- Two-panel axial: CT | PSMA PET, [68Ga]Ga-PSMA-11 tracer
- slice 27 of 299
- PET matrix 256×256, 2.7 mm in-plane voxel size
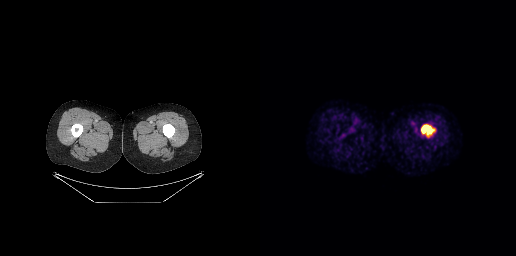
Findings: Coordinates are pixels of the whole 516×256 image, on the PET (right) panel. PSMA-avid tumor lesion bounding box (x0, y0)-(x1, y1): (421, 125)-(434, 134).